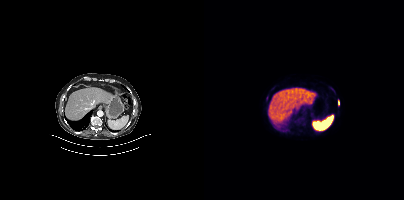
- Left: CT. Right: PSMA PET, same axial level, 18F tracer
Findings: Coordinates are pixels of the whole 404×200 image, on the PET (right) panel. Small PSMA-avid focus (2 to 4 PET voxels across) near (center x, center y): (338, 102).